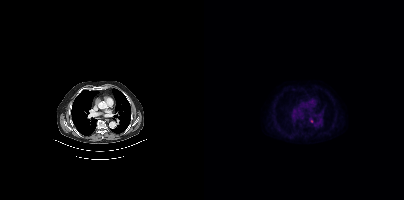
Coordinates are pixels of the whole 404×200 image, on the PET (right) panel. Small PSMA-avid focus (2 to 4 PET voxels across) near (center x, center y): (311, 121). Paired axial CT (left) and PSMA PET (right), 18F-PSMA tracer. Slice 259 of 383.